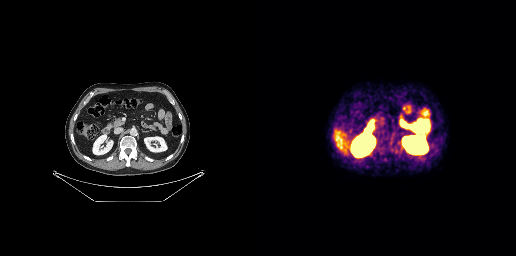
This slice has no annotated PSMA-avid lesion. Left: CT. Right: PSMA PET, same axial level, 68Ga tracer. PET matrix 256×256, 2.7 mm in-plane voxel size.